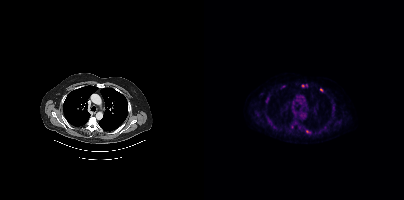
Coordinates are pixels of the whole 404×200 image, on the PET (right) panel. (showing 3 of 5 foci) PSMA-avid tumor lesion bounding box (x1, y1, x2, y2): x1=291 y1=124 x2=293 y2=128. Small PSMA-avid foci (2 to 4 PET voxels across) near (center x, center y): (321, 90) | (303, 85).